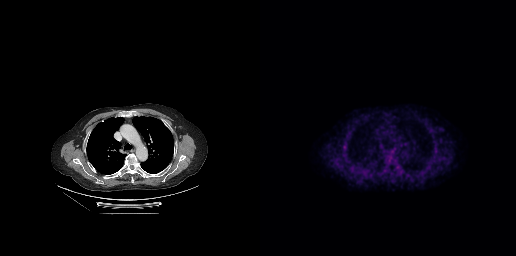
Coordinates are pixels of the whole 516×256 image, on the PET (right) panel. PSMA-avid tumor lesion bounding box (x1, y1, x2, y2): x1=343 y1=143 x2=346 y2=151.
modality: PSMA PET/CT | tracer: 18F | view: axial